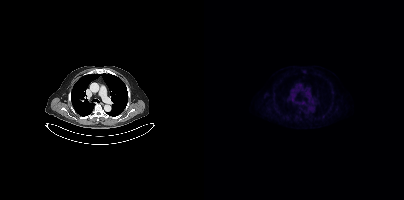
This slice has no annotated PSMA-avid lesion.